- Left: CT. Right: PSMA PET, same axial level, [68Ga]Ga-PSMA-11 tracer
- slice 19 of 385
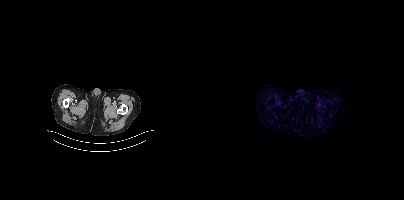
Findings: No tumor lesions annotated on this slice.